- Left: CT. Right: PSMA PET, same axial level, 18F-PSMA tracer
- acquired on GE Discovery 690
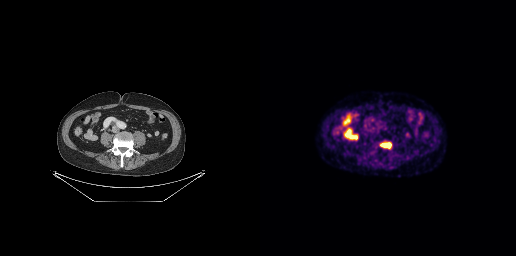
Findings: Coordinates are pixels of the whole 516×256 image, on the PET (right) panel. PSMA-avid tumor lesion bounding box (x0, y0)-(x1, y1): (383, 144)-(388, 146).